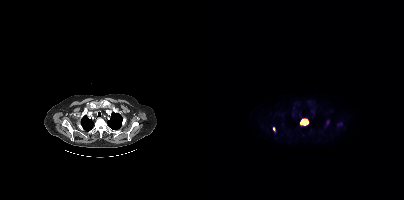
Coordinates are pixels of the whole 404×200 image, on the PET (right) panel. PSMA-avid tumor lesion bounding boxes:
| # | x0 | y0 | x1 | y1 |
|---|---|---|---|---|
| 1 | 300 | 118 | 309 | 125 |
Small PSMA-avid focus (2 to 4 PET voxels across) near (center x, center y): (273, 128).
Paired axial CT (left) and PSMA PET (right), [18F]PSMA-1007 tracer. Acquired on Siemens Biograph mCT Flow 20. PET matrix 200×200, 4.1 mm in-plane voxel size.